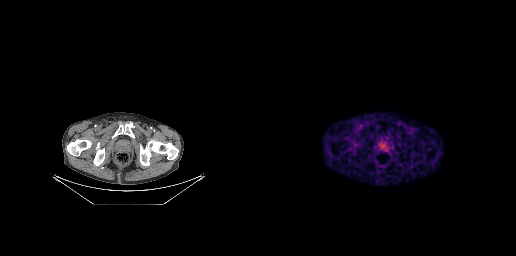
Technique: Two-panel axial: CT | PSMA PET, 68Ga tracer.
Findings: Coordinates are pixels of the whole 516×256 image, on the PET (right) panel. PSMA-avid tumor lesion bounding box (x0, y0)-(x1, y1): (381, 143)-(385, 147).